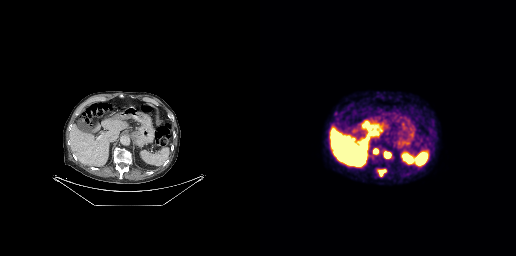
{"modality":"PSMA PET/CT","view":"axial","tracer":"18F-PSMA","image_size":[516,256],"boxes_on":"pet_panel","coord_format":"x0,y0,x1,y1","lesion_bboxes":[[377,169,386,176],[384,152,390,158],[373,148,378,153],[372,155,376,160]]}